Left: CT. Right: PSMA PET, same axial level, 18F tracer. Acquired on Siemens Biograph mCT Flow 20.
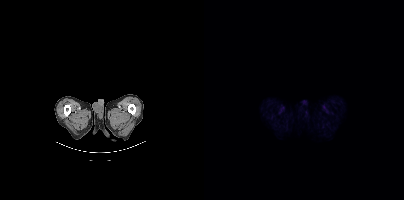
No tumor lesions annotated on this slice.